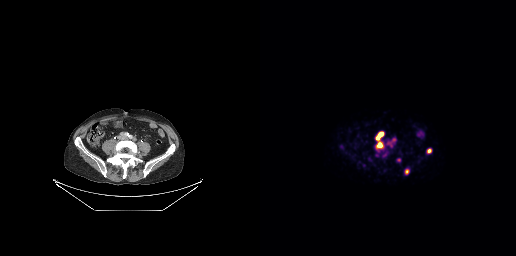
Left: CT. Right: PSMA PET, same axial level, [68Ga]Ga-PSMA-11 tracer. Coordinates are pixels of the whole 516×256 image, on the PET (right) panel. (showing 3 of 5 foci) PSMA-avid tumor lesion bounding boxes (x0,y0,x1,y1): [376,143,383,148] [376,132,383,139] [427,149,431,153].